Technique: Left: CT. Right: PSMA PET, same axial level, 68Ga tracer. PET matrix 168×168, 4.1 mm in-plane voxel size.
Note: Privacy masking over the head, with the pixels inside a rectangle set to black.
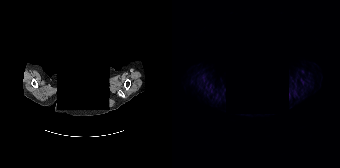
Findings: No PSMA-avid tumor lesions on this slice.